- Two-panel axial: CT | PSMA PET, 18F tracer
- slice position z = -1193 mm
- PET matrix 200×200, 4.1 mm in-plane voxel size
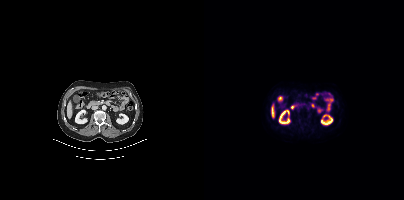
Findings: This slice has no annotated PSMA-avid lesion.